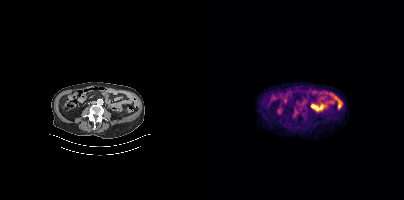
modality: PSMA PET/CT | tracer: 18F-PSMA | view: axial | PET matrix: 200×200
No PSMA-avid tumor lesions on this slice.